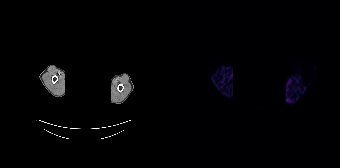
Paired axial CT (left) and PSMA PET (right), 68Ga-PSMA tracer. PET matrix 168×168, 4.1 mm in-plane voxel size. An anonymization step blacked out a rectangle over the head in this scan. Negative for PSMA-avid disease on this slice.